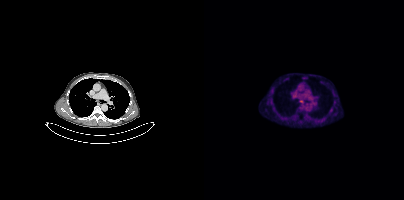
{"image_size":[404,200],"boxes_on":"pet_panel","coord_format":"x0,y0,x1,y1","lesion_bboxes":[],"small_foci_centers":[[301,100]],"modality":"PSMA PET/CT","view":"axial","tracer":"18F"}